- Left: CT. Right: PSMA PET, same axial level, 18F-PSMA tracer
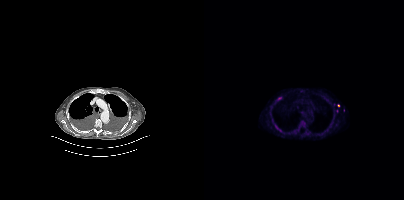
Findings: Coordinates are pixels of the whole 404×200 image, on the PET (right) panel. (showing 3 of 4 foci) PSMA-avid tumor lesion bounding box (x0, y0)-(x1, y1): (275, 124)-(281, 131). Small PSMA-avid foci (2 to 4 PET voxels across) near (center x, center y): (279, 98) / (338, 105).